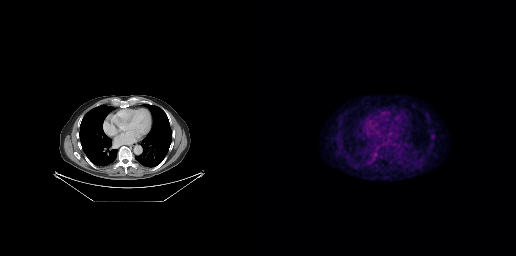
Coordinates are pixels of the whole 516×256 image, on the PET (right) panel. Small PSMA-avid focus (2 to 4 PET voxels across) near (center x, center y): (432, 138).
modality: PSMA PET/CT | tracer: 18F | view: axial | PET matrix: 256×256